Two-panel axial: CT | PSMA PET, 68Ga-PSMA tracer. Acquired on Siemens Biograph 64-4R TruePoint. Slice position z = -1563 mm. PET matrix 168×168, 4.1 mm in-plane voxel size.
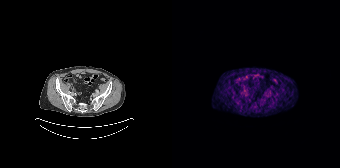
No tumor lesions annotated on this slice.